de-identification: rectangular block over head set to black | modality: PSMA PET/CT | tracer: [68Ga]Ga-PSMA-11 | view: axial
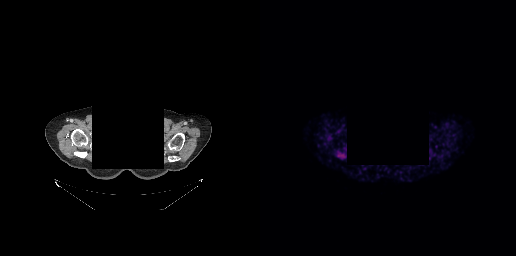
Negative for PSMA-avid disease on this slice.